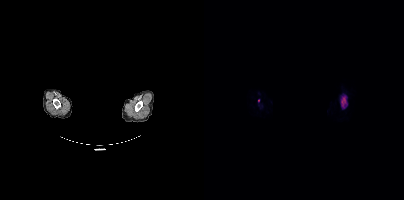
Two-panel axial: CT | PSMA PET, 18F tracer. Acquired on Siemens Biograph mCT Flow 20. PET matrix 200×200, 4.1 mm in-plane voxel size. The face region was removed for patient privacy by blanking a rectangle over the head.
Coordinates are pixels of the whole 404×200 image, on the PET (right) panel. PSMA-avid tumor lesion bounding boxes:
| # | x0 | y0 | x1 | y1 |
|---|---|---|---|---|
| 1 | 341 | 95 | 347 | 108 |
Small PSMA-avid focus (2 to 4 PET voxels across) near (center x, center y): (258, 100).